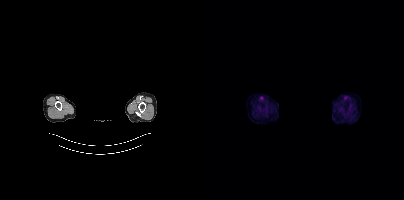
Face de-identified by blanking a block of the head.
Negative for PSMA-avid disease on this slice.